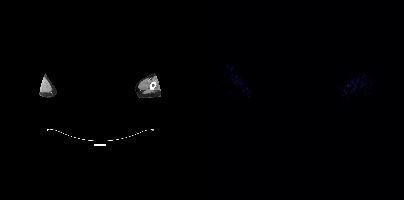
A rectangular block over the head has been blanked out for de-identification. Left: CT. Right: PSMA PET, same axial level, [18F]PSMA-1007 tracer. Acquired on Siemens Biograph mCT Flow 20. Slice 433 of 433. This slice has no annotated PSMA-avid lesion.